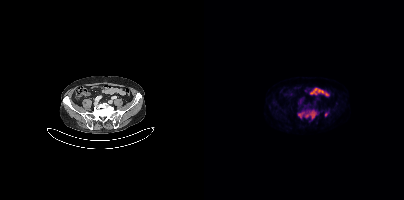
Coordinates are pixels of the whole 404×200 image, on the PET (right) panel. PSMA-avid tumor lesion bounding box (x0, y0)-(x1, y1): (298, 110)-(316, 118). Small PSMA-avid focus (2 to 4 PET voxels across) near (center x, center y): (326, 114).